modality: PSMA PET/CT | tracer: [68Ga]Ga-PSMA-11 | view: axial | PET matrix: 256×256
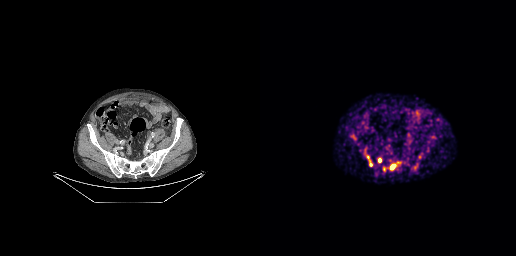
Coordinates are pixels of the whole 516×256 image, on the PET (right) panel. (showing 5 of 6 foci) PSMA-avid tumor lesion bounding boxes (x0, y0)-(x1, y1): (390, 165)-(395, 169); (378, 158)-(381, 162); (370, 161)-(372, 166). Small PSMA-avid foci (2 to 4 PET voxels across) near (center x, center y): (367, 157); (419, 156).